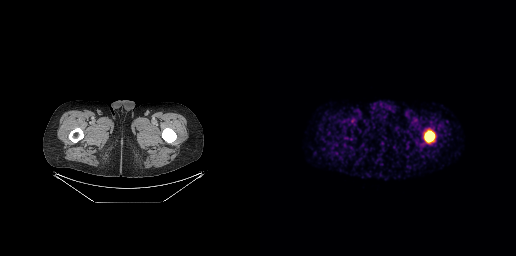
Coordinates are pixels of the whole 516×256 image, on the PET (right) panel. PSMA-avid tumor lesion bounding box (x0, y0)-(x1, y1): (424, 131)-(434, 142).